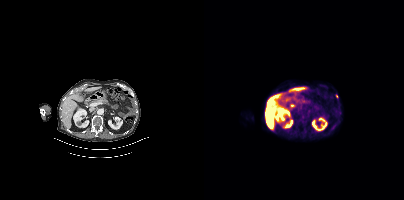
Findings: Coordinates are pixels of the whole 404×200 image, on the PET (right) panel. Small PSMA-avid focus (2 to 4 PET voxels across) near (center x, center y): (337, 96).
Technique: Paired axial CT (left) and PSMA PET (right), [18F]PSMA-1007 tracer. slice position z = 8 mm. PET matrix 200×200, 4.1 mm in-plane voxel size.